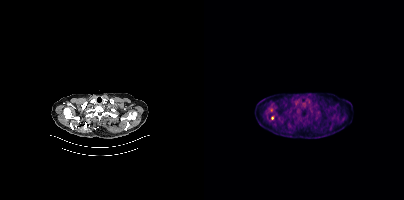
Technique: Left: CT. Right: PSMA PET, same axial level, [18F]PSMA-1007 tracer. acquired on Siemens Biograph mCT Flow 20. slice 330 of 397. PET matrix 200×200, 4.1 mm in-plane voxel size.
Findings: Coordinates are pixels of the whole 404×200 image, on the PET (right) panel. Small PSMA-avid focus (2 to 4 PET voxels across) near (center x, center y): (272, 118).